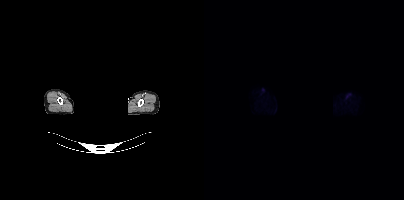
A rectangle over the head was blacked out to remove identifiable facial features.
Negative for PSMA-avid disease on this slice.